Two-panel axial: CT | PSMA PET, 18F tracer. Slice 37 of 417.
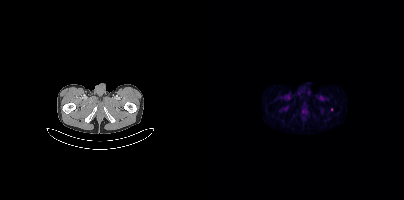
Coordinates are pixels of the whole 404×200 image, on the PET (right) panel. Small PSMA-avid focus (2 to 4 PET voxels across) near (center x, center y): (331, 109).